modality: PSMA PET/CT | tracer: 18F | view: axial
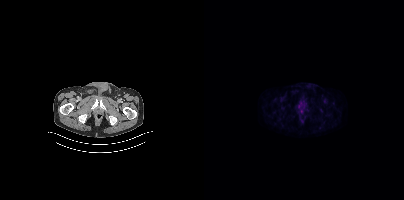
This slice has no annotated PSMA-avid lesion.